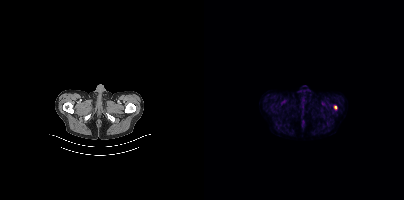
Findings: Coordinates are pixels of the whole 404×200 image, on the PET (right) panel. Small PSMA-avid focus (2 to 4 PET voxels across) near (center x, center y): (335, 107).
Technique: Left: CT. Right: PSMA PET, same axial level, [18F]PSMA-1007 tracer. slice 33 of 405. PET matrix 200×200, 4.1 mm in-plane voxel size.